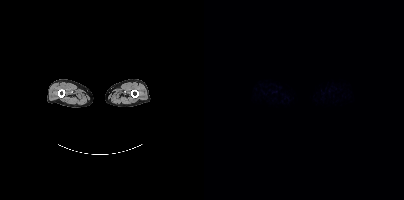
No tumor lesions annotated on this slice. Left: CT. Right: PSMA PET, same axial level, 18F-PSMA tracer. Acquired on Siemens Biograph mCT Flow 20. PET matrix 200×200, 4.1 mm in-plane voxel size.